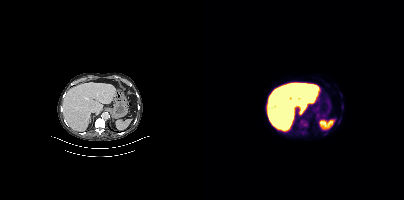
- Paired axial CT (left) and PSMA PET (right), [18F]PSMA-1007 tracer
- slice position z = -518 mm
Findings: Coordinates are pixels of the whole 404×200 image, on the PET (right) panel. (showing 2 of 3 foci) PSMA-avid tumor lesion bounding box (x1, y1, x2, y2): x1=300 y1=120 x2=307 y2=126. Small PSMA-avid focus (2 to 4 PET voxels across) near (center x, center y): (342, 106).